Two-panel axial: CT | PSMA PET, 18F tracer. Acquired on Siemens Biograph mCT Flow 20.
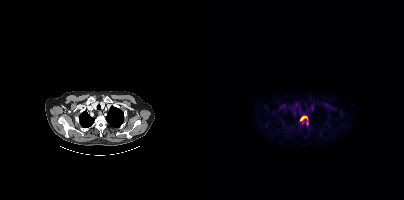
Coordinates are pixels of the whole 404×200 image, on the PET (right) panel. PSMA-avid tumor lesion bounding boxes:
| # | x0 | y0 | x1 | y1 |
|---|---|---|---|---|
| 1 | 300 | 116 | 308 | 124 |